Technique: Left: CT. Right: PSMA PET, same axial level, 18F tracer. acquired on Siemens Biograph mCT Flow 20. PET matrix 200×200, 4.1 mm in-plane voxel size.
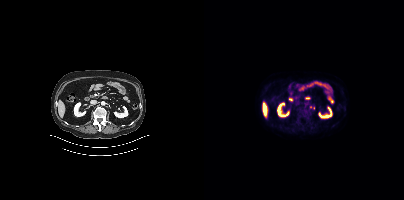
Findings: Coordinates are pixels of the whole 404×200 image, on the PET (right) panel. Small PSMA-avid foci (2 to 4 PET voxels across) near (center x, center y): (310, 106) | (313, 108).